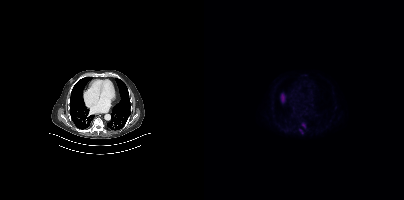
Paired axial CT (left) and PSMA PET (right), 18F-PSMA tracer. Slice position z = -608 mm. PET matrix 200×200, 4.1 mm in-plane voxel size. Coordinates are pixels of the whole 404×200 image, on the PET (right) panel. PSMA-avid tumor lesion bounding boxes (x0,y0,x1,y1): [301,122,306,128] [298,128,304,134].